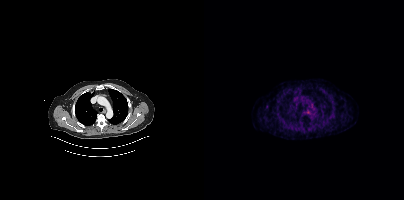
{"image_size":[404,200],"boxes_on":"pet_panel","coord_format":"x0,y0,x1,y1","psma_avid_lesions":false,"modality":"PSMA PET/CT","view":"axial","tracer":"68Ga"}